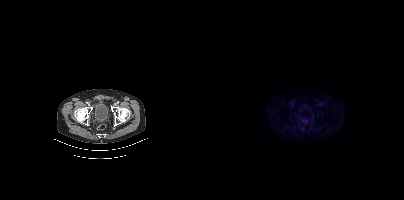
Two-panel axial: CT | PSMA PET, 18F tracer. Slice 71 of 383. Coordinates are pixels of the whole 404×200 image, on the PET (right) panel. PSMA-avid tumor lesion bounding box (x0,y0,x1,y1): [304,119,307,123].